modality: PSMA PET/CT | tracer: [68Ga]Ga-PSMA-11 | view: axial | PET matrix: 200×200
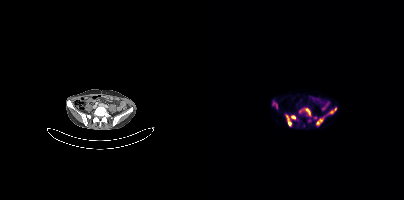
Coordinates are pixels of the whole 404×200 image, on the PET (right) panel. PSMA-avid tumor lesion bounding boxes (x0,y0,x1,y1): [287,116,291,125]; [330,108,336,113]; [306,109,310,114]; [291,116,295,118]. Small PSMA-avid foci (2 to 4 PET voxels across) near (center x, center y): (276, 105); (317, 122); (320, 120).